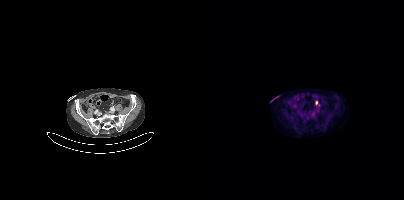
{"modality":"PSMA PET/CT","view":"axial","tracer":"18F","image_size":[404,200],"boxes_on":"pet_panel","coord_format":"x0,y0,x1,y1","partial":true,"lesion_bboxes":[],"small_foci_centers":[[316,102]]}